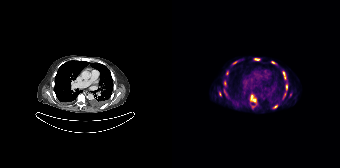
{"modality":"PSMA PET/CT","view":"axial","tracer":"[68Ga]Ga-PSMA-11","image_size":[340,168],"boxes_on":"pet_panel","coord_format":"x0,y0,x1,y1","lesion_bboxes":[[250,97,257,106],[282,71,286,79],[254,58,259,60],[272,61,276,64],[286,84,287,90],[273,105,277,108],[283,93,285,98]],"small_foci_centers":[[227,72],[224,83],[220,94],[234,62],[290,94],[224,91]]}